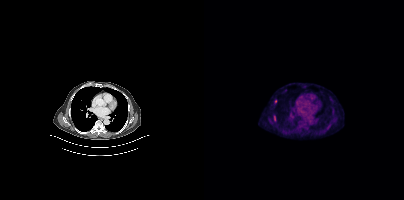
Coordinates are pixels of the whole 404×200 image, on the PET (right) panel. Small PSMA-avid foci (2 to 4 PET voxels across) near (center x, center y): (274, 118); (275, 101).